Technique: Paired axial CT (left) and PSMA PET (right), 18F-PSMA tracer. slice 136 of 423.
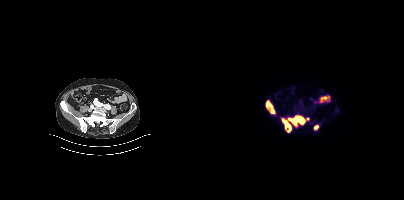
Findings: Coordinates are pixels of the whole 404×200 image, on the PET (right) panel. PSMA-avid tumor lesion bounding boxes (x1, y1, x2, y2): x1=282 y1=116 x2=305 y2=132 / x1=266 y1=100 x2=275 y2=113. Small PSMA-avid foci (2 to 4 PET voxels across) near (center x, center y): (315, 127) / (307, 118).